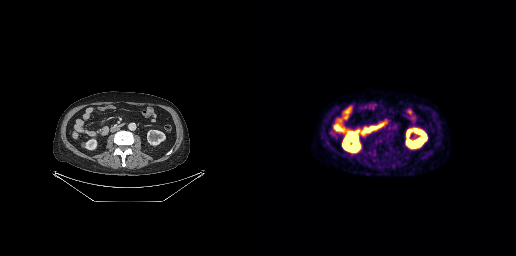
This slice has no annotated PSMA-avid lesion.